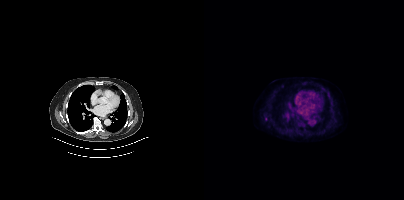
Findings: Coordinates are pixels of the whole 404×200 image, on the PET (right) panel. Small PSMA-avid focus (2 to 4 PET voxels across) near (center x, center y): (265, 119).
- Two-panel axial: CT | PSMA PET, 18F-PSMA tracer
- slice position z = -396 mm